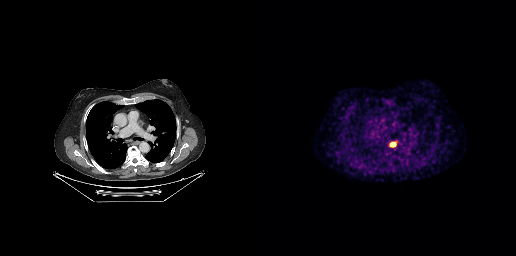
Coordinates are pixels of the whole 516×256 image, on the PET (right) panel. PSMA-avid tumor lesion bounding box (x0,y0,x1,y1): [390,142,395,146].
modality: PSMA PET/CT | tracer: 18F-PSMA | view: axial | PET matrix: 256×256